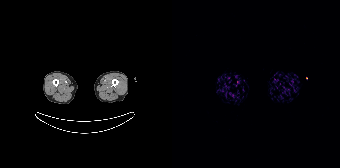
No PSMA-avid tumor lesions on this slice. Two-panel axial: CT | PSMA PET, 68Ga tracer. PET matrix 168×168, 4.1 mm in-plane voxel size.